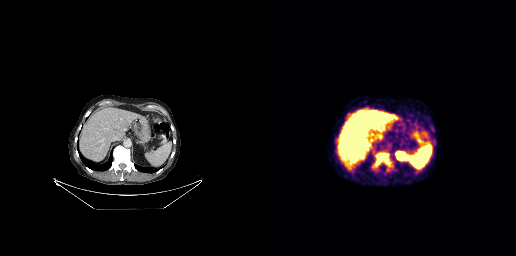
Two-panel axial: CT | PSMA PET, [18F]PSMA-1007 tracer.
Coordinates are pixels of the whole 516×256 image, on the PET (right) panel. PSMA-avid tumor lesion bounding boxes:
| # | x0 | y0 | x1 | y1 |
|---|---|---|---|---|
| 1 | 375 | 153 | 391 | 166 |
| 2 | 430 | 126 | 434 | 131 |